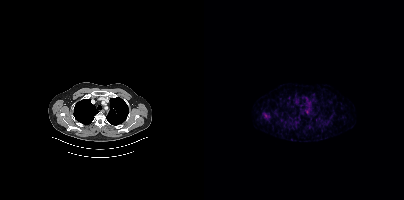
Technique: Paired axial CT (left) and PSMA PET (right), [68Ga]Ga-PSMA-11 tracer.
Findings: Coordinates are pixels of the whole 404×200 image, on the PET (right) panel. Small PSMA-avid focus (2 to 4 PET voxels across) near (center x, center y): (265, 115).